A rectangular block over the head has been blanked out for de-identification.
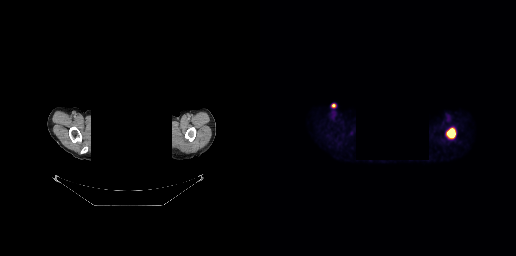
Coordinates are pixels of the whole 516×256 image, on the PET (right) panel. PSMA-avid tumor lesion bounding box (x0, y0)-(x1, y1): (446, 128)-(455, 138).